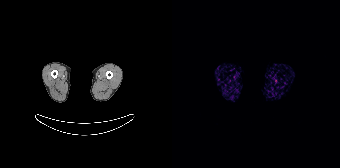
No tumor lesions annotated on this slice. Left: CT. Right: PSMA PET, same axial level, 68Ga-PSMA tracer.